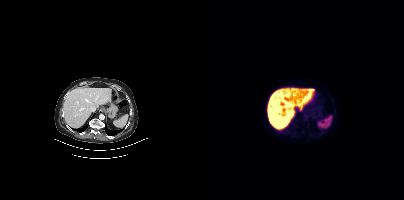
modality: PSMA PET/CT | tracer: 18F-PSMA | view: axial
No tumor lesions annotated on this slice.